- Left: CT. Right: PSMA PET, same axial level, 18F tracer
- acquired on Siemens Biograph mCT Flow 20
- slice position z = -960 mm
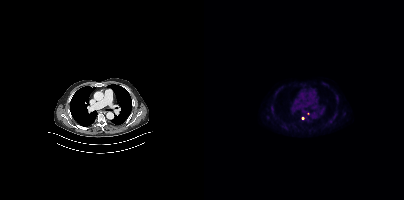
Findings: Only PSMA-avid lesion pieces thinner than 2 PET voxels on this slice (not listed).